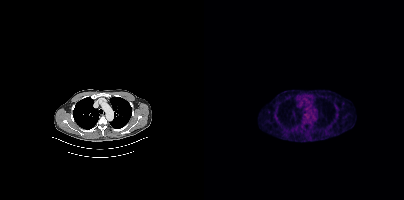
Two-panel axial: CT | PSMA PET, [18F]PSMA-1007 tracer. Slice position z = -6 mm. This slice has no annotated PSMA-avid lesion.